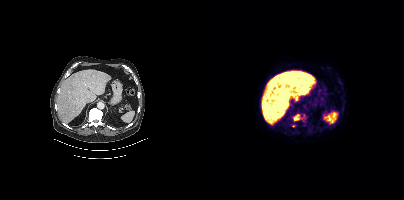
Findings: Coordinates are pixels of the whole 404×200 image, on the PET (right) panel. (showing 1 of 2 foci) PSMA-avid tumor lesion bounding box (x1, y1, x2, y2): x1=293 y1=114 x2=299 y2=120.
- Paired axial CT (left) and PSMA PET (right), 18F-PSMA tracer
- acquired on Siemens Biograph mCT Flow 20
- PET matrix 200×200, 4.1 mm in-plane voxel size